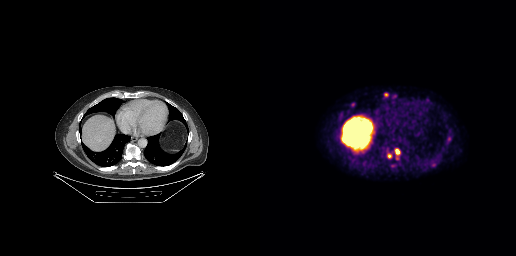
Two-panel axial: CT | PSMA PET, [18F]PSMA-1007 tracer. Slice 201 of 299. Coordinates are pixels of the whole 516×256 image, on the PET (right) panel. (showing 5 of 6 foci) PSMA-avid tumor lesion bounding boxes (x0, y0)-(x1, y1): (395, 149)-(399, 154); (384, 93)-(388, 96). Small PSMA-avid foci (2 to 4 PET voxels across) near (center x, center y): (389, 155); (433, 164); (449, 139).